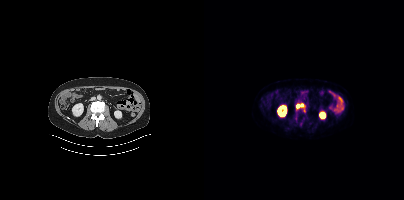
Coordinates are pixels of the whole 404×200 image, on the PET (right) panel. PSMA-avid tumor lesion bounding box (x0, y0)-(x1, y1): (296, 104)-(303, 108).